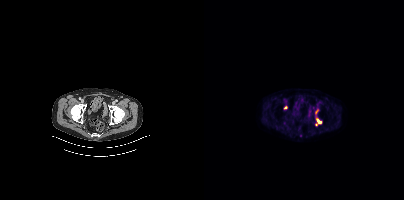
Coordinates are pixels of the whole 404×200 image, on the PET (right) panel. PSMA-avid tumor lesion bounding box (x1, y1, x2, y2): x1=316 y1=118 x2=321 y2=125. Small PSMA-avid foci (2 to 4 PET voxels across) near (center x, center y): (285, 107); (316, 112).